modality: PSMA PET/CT | tracer: 18F-PSMA | view: axial | PET matrix: 200×200
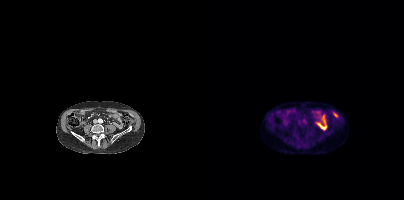
No tumor lesions annotated on this slice.